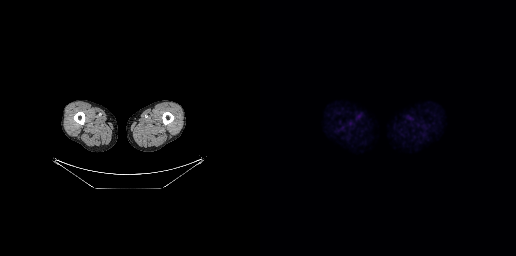
No PSMA-avid tumor lesions on this slice.